- Paired axial CT (left) and PSMA PET (right), 18F-PSMA tracer
- PET matrix 256×256, 2.7 mm in-plane voxel size
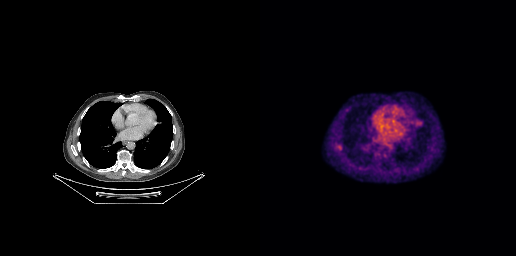
Findings: Coordinates are pixels of the whole 516×256 image, on the PET (right) panel. PSMA-avid tumor lesion bounding box (x1, y1, x2, y2): x1=337 y1=145 x2=341 y2=149. Small PSMA-avid focus (2 to 4 PET voxels across) near (center x, center y): (347, 110).